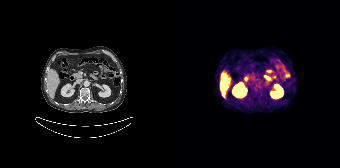
Two-panel axial: CT | PSMA PET, 68Ga-PSMA tracer.
Coordinates are pixels of the whole 340×168 image, on the PET (right) panel. PSMA-avid tumor lesion bounding boxes:
| # | x0 | y0 | x1 | y1 |
|---|---|---|---|---|
| 1 | 220 | 86 | 223 | 90 |
| 2 | 221 | 92 | 225 | 95 |